- Left: CT. Right: PSMA PET, same axial level, 18F-PSMA tracer
- slice position z = -864 mm
- PET matrix 256×256, 2.7 mm in-plane voxel size
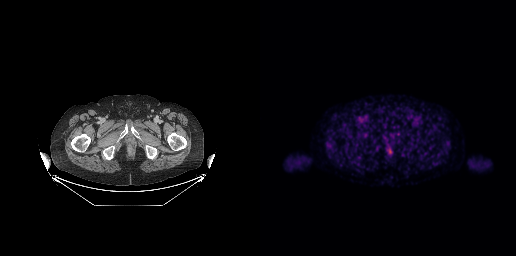
Findings: Negative for PSMA-avid disease on this slice.